- Two-panel axial: CT | PSMA PET, 68Ga tracer
- slice 77 of 263
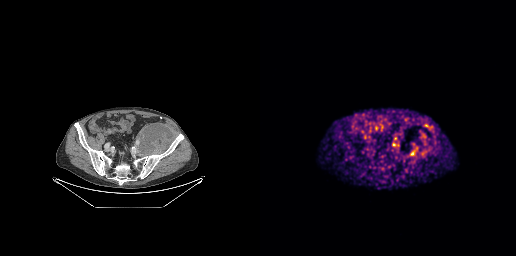
Findings: Coordinates are pixels of the whole 516×256 image, on the PET (right) panel. PSMA-avid tumor lesion bounding box (x0, y0)-(x1, y1): (409, 150)-(414, 156).